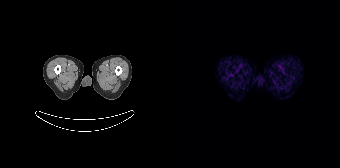
- Two-panel axial: CT | PSMA PET, 68Ga tracer
- PET matrix 168×168, 4.1 mm in-plane voxel size
Findings: No tumor lesions annotated on this slice.